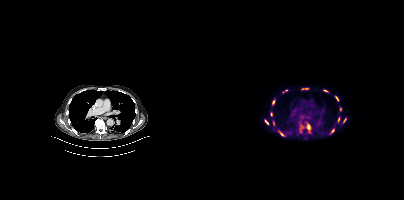
Findings: Coordinates are pixels of the whole 404×200 image, on the PET (right) panel. (showing 14 of 15 foci) PSMA-avid tumor lesion bounding boxes (x1, y1, x2, y2): x1=306 y1=123 x2=311 y2=132; x1=301 y1=87 x2=309 y2=90; x1=335 y1=96 x2=339 y2=101; x1=272 y1=99 x2=275 y2=104; x1=300 y1=125 x2=303 y2=132; x1=265 y1=119 x2=268 y2=124; x1=338 y1=117 x2=340 y2=122; x1=330 y1=129 x2=334 y2=133; x1=323 y1=90 x2=328 y2=92; x1=343 y1=118 x2=346 y2=122; x1=340 y1=107 x2=341 y2=111; x1=273 y1=121 x2=274 y2=125. Small PSMA-avid foci (2 to 4 PET voxels across) near (center x, center y): (281, 133); (271, 114).
- Two-panel axial: CT | PSMA PET, [18F]PSMA-1007 tracer
- acquired on Siemens Biograph mCT Flow 20